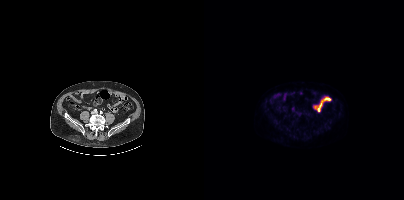
This slice has no annotated PSMA-avid lesion.